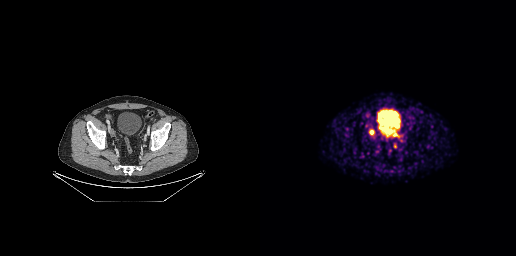
Coordinates are pixels of the whole 516×256 image, on the PET (right) panel. (showing 2 of 3 foci) PSMA-avid tumor lesion bounding boxes (x1, y1, x2, y2): x1=369 y1=130 x2=374 y2=134 / x1=394 y1=144 x2=396 y2=148.